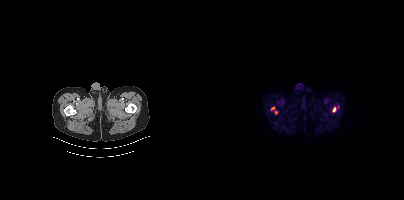
{"modality":"PSMA PET/CT","view":"axial","tracer":"18F","image_size":[404,200],"boxes_on":"pet_panel","coord_format":"x0,y0,x1,y1","lesion_bboxes":[[332,107,336,112],[271,106,274,110]],"small_foci_centers":[[276,112]]}